modality: PSMA PET/CT | tracer: 18F-PSMA | view: axial | PET matrix: 200×200 | deidentification: rectangular block over head set to black
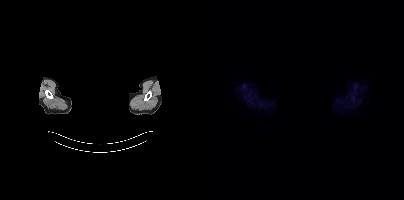
This slice has no annotated PSMA-avid lesion.